Two-panel axial: CT | PSMA PET, [68Ga]Ga-PSMA-11 tracer. Acquired on GE Discovery 690. Slice position z = -1024 mm.
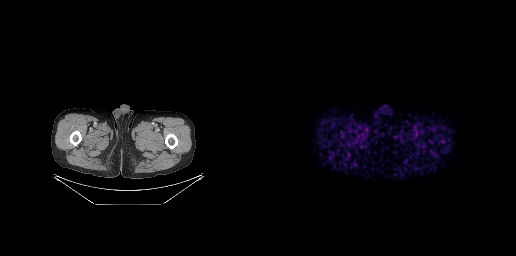
No PSMA-avid tumor lesions on this slice.